Left: CT. Right: PSMA PET, same axial level, [18F]PSMA-1007 tracer. Any black rectangle over the head is a privacy mask, not anatomy.
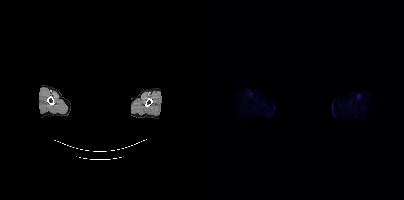
No tumor lesions annotated on this slice.